Left: CT. Right: PSMA PET, same axial level, 18F tracer. Acquired on Siemens Biograph mCT Flow 20.
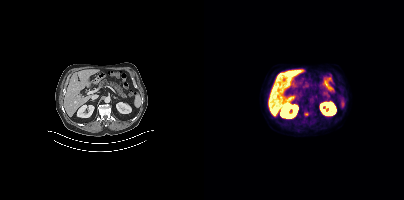
Coordinates are pixels of the whole 404×200 image, on the PET (right) panel. Small PSMA-avid focus (2 to 4 PET voxels across) near (center x, center y): (306, 114).